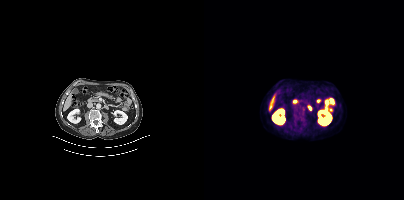
- Left: CT. Right: PSMA PET, same axial level, [18F]PSMA-1007 tracer
- slice position z = 198 mm
Findings: Coordinates are pixels of the whole 404×200 image, on the PET (right) panel. PSMA-avid tumor lesion bounding box (x0, y0)-(x1, y1): (302, 108)-(304, 112).